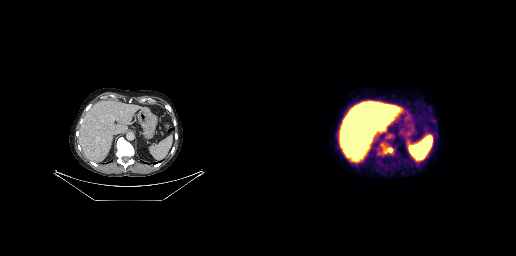
Technique: Left: CT. Right: PSMA PET, same axial level, [18F]PSMA-1007 tracer. slice position z = -403 mm. PET matrix 256×256, 2.7 mm in-plane voxel size.
Findings: Coordinates are pixels of the whole 516×256 image, on the PET (right) panel. PSMA-avid tumor lesion bounding box (x0, y0)-(x1, y1): (385, 148)-(392, 152).